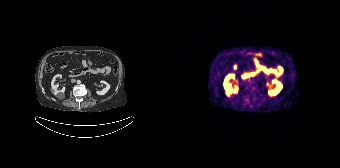
modality: PSMA PET/CT | tracer: 68Ga-PSMA | view: axial
This slice has no annotated PSMA-avid lesion.